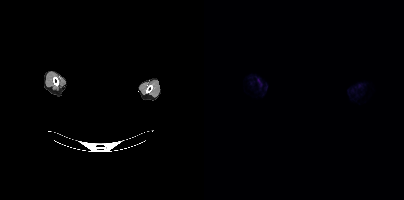
Privacy masking over the head, with the pixels inside a rectangle set to black. Left: CT. Right: PSMA PET, same axial level, [18F]PSMA-1007 tracer. PET matrix 200×200, 4.1 mm in-plane voxel size. No PSMA-avid tumor lesions on this slice.